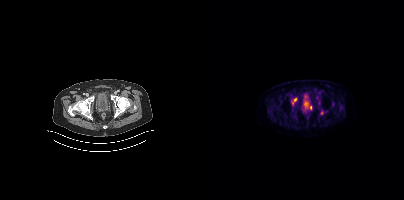
modality: PSMA PET/CT | tracer: 18F-PSMA | view: axial
Coordinates are pixels of the whole 404×200 image, on the PET (right) panel. (showing 3 of 5 foci) PSMA-avid tumor lesion bounding boxes (x1, y1, x2, y2): x1=303 y1=102 x2=308 y2=109; x1=292 y1=98 x2=296 y2=104. Small PSMA-avid focus (2 to 4 PET voxels across) near (center x, center y): (310, 107).